Two-panel axial: CT | PSMA PET, 18F tracer. Slice 211 of 435.
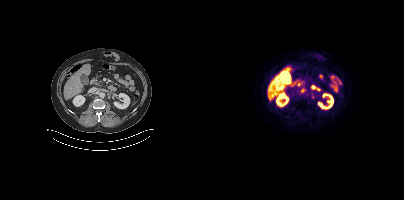
Coordinates are pixels of the whole 404×200 image, on the PET (right) panel. Small PSMA-avid focus (2 to 4 PET voxels across) near (center x, center y): (312, 95).